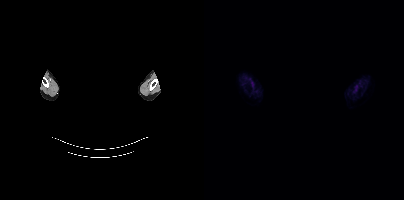
Any black rectangle over the head is a privacy mask, not anatomy.
No tumor lesions annotated on this slice.